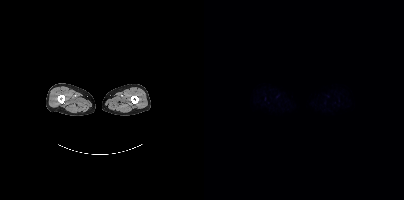
{"image_size":[404,200],"boxes_on":"pet_panel","coord_format":"x0,y0,x1,y1","psma_avid_lesions":false,"modality":"PSMA PET/CT","view":"axial","tracer":"18F"}